- Paired axial CT (left) and PSMA PET (right), [18F]PSMA-1007 tracer
- slice position z = -983 mm
- PET matrix 200×200, 4.1 mm in-plane voxel size
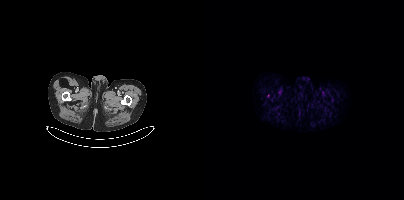
Findings: Negative for PSMA-avid disease on this slice.